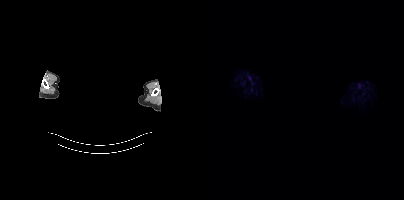
Technique: Left: CT. Right: PSMA PET, same axial level, [18F]PSMA-1007 tracer. slice 444 of 454. PET matrix 200×200, 4.1 mm in-plane voxel size.
Note: Facial anatomy redacted by setting a rectangular region of the head to black.
Findings: This slice has no annotated PSMA-avid lesion.